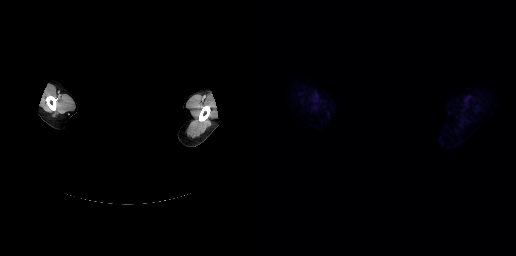
Findings: No PSMA-avid tumor lesions on this slice.
- Left: CT. Right: PSMA PET, same axial level, 18F tracer
- PET matrix 256×256, 2.7 mm in-plane voxel size
- the head region is masked for de-identification